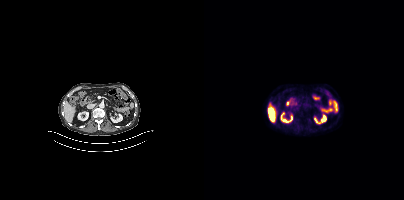
Left: CT. Right: PSMA PET, same axial level, 18F tracer. Slice position z = -712 mm. PET matrix 200×200, 4.1 mm in-plane voxel size. No PSMA-avid tumor lesions on this slice.